de-identification: head region blanked (face removed) | modality: PSMA PET/CT | tracer: 68Ga | view: axial | PET matrix: 256×256
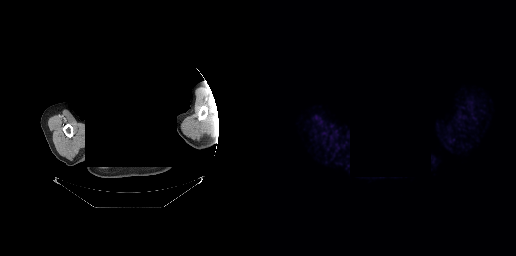
No tumor lesions annotated on this slice.